modality: PSMA PET/CT | tracer: [18F]PSMA-1007 | view: axial
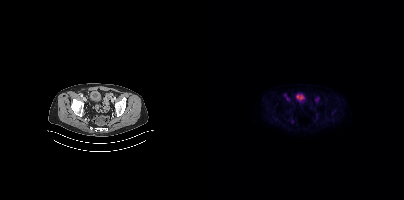
No PSMA-avid tumor lesions on this slice.